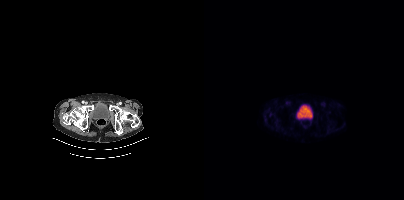
Left: CT. Right: PSMA PET, same axial level, [68Ga]Ga-PSMA-11 tracer. Acquired on Siemens Biograph mCT Flow 20. Slice 54 of 409. PET matrix 200×200, 4.1 mm in-plane voxel size. No PSMA-avid tumor lesions on this slice.